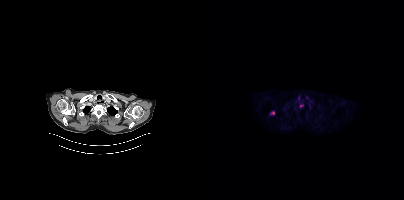
Coordinates are pixels of the whole 404×200 image, on the PET (right) panel. PSMA-avid tumor lesion bounding box (x0,y0,x1,y1): [270,111,274,114]. Small PSMA-avid focus (2 to 4 PET voxels across) near (center x, center y): (301, 106).